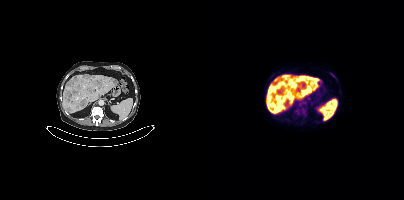
Coordinates are pixels of the whole 404×200 image, on the PET (right) panel. PSMA-avid tumor lesion bounding boxes (x1, y1, x2, y2): x1=295 y1=76 x2=304 y2=82; x1=271 y1=107 x2=279 y2=113; x1=330 y1=73 x2=335 y2=77. Small PSMA-avid foci (2 to 4 PET voxels across) near (center x, center y): (272, 100); (300, 104). Paired axial CT (left) and PSMA PET (right), [18F]PSMA-1007 tracer. Slice position z = -1223 mm.